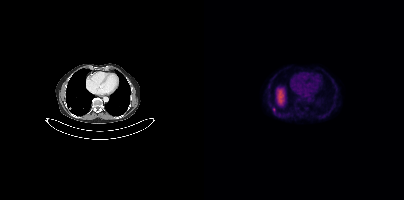
Findings: Coordinates are pixels of the whole 404×200 image, on the PET (right) panel. Small PSMA-avid focus (2 to 4 PET voxels across) near (center x, center y): (274, 109).
Technique: Two-panel axial: CT | PSMA PET, 18F tracer. acquired on Siemens Biograph mCT Flow 20. PET matrix 200×200, 4.1 mm in-plane voxel size.